Left: CT. Right: PSMA PET, same axial level, 18F-PSMA tracer. PET matrix 256×256, 2.7 mm in-plane voxel size.
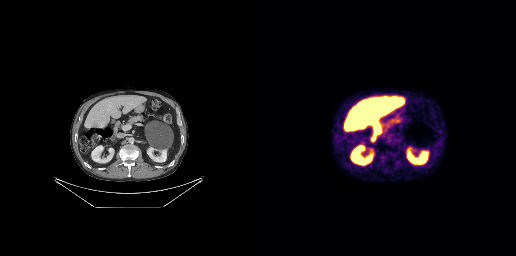
This slice has no annotated PSMA-avid lesion.